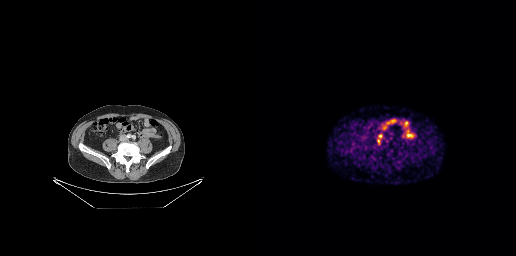
modality: PSMA PET/CT | tracer: 68Ga | view: axial | PET matrix: 256×256
Coordinates are pixels of the whole 516×256 image, on the PET (right) panel. PSMA-avid tumor lesion bounding box (x0,y0,x1,y1): [377,134,382,144].